Privacy masking over the head, with the pixels inside a rectangle set to black. Two-panel axial: CT | PSMA PET, 18F tracer. Acquired on Siemens Biograph mCT Flow 20. Slice position z = 172 mm.
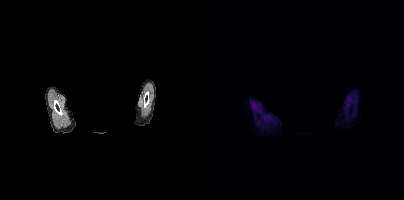
No tumor lesions annotated on this slice.